Left: CT. Right: PSMA PET, same axial level, 18F tracer. Head region blanked for anonymization (face removed).
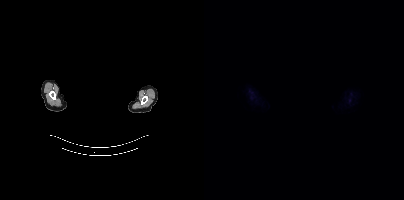
No tumor lesions annotated on this slice.